Technique: Two-panel axial: CT | PSMA PET, 18F tracer. PET matrix 256×256, 2.7 mm in-plane voxel size.
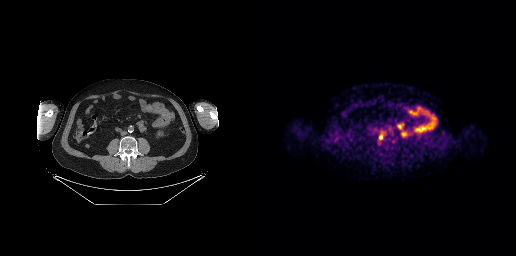
Findings: Coordinates are pixels of the whole 516×256 image, on the PET (right) panel. PSMA-avid tumor lesion bounding box (x1, y1, x2, y2): x1=379 y1=135 x2=382 y2=139.